Two-panel axial: CT | PSMA PET, [68Ga]Ga-PSMA-11 tracer. Acquired on Siemens Biograph 64-4R TruePoint. PET matrix 168×168, 4.1 mm in-plane voxel size.
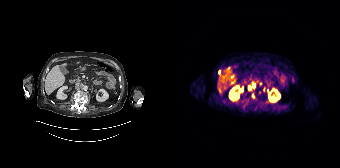
Coordinates are pixels of the whole 340×168 image, on the PET (right) panel. Small PSMA-avid foci (2 to 4 PET voxels across) near (center x, center y): (254, 85), (249, 87), (219, 72), (252, 95).